Two-panel axial: CT | PSMA PET, [18F]PSMA-1007 tracer. Acquired on Siemens Biograph mCT Flow 20. PET matrix 200×200, 4.1 mm in-plane voxel size.
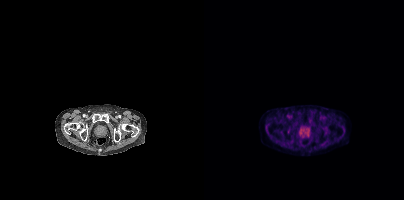
Coordinates are pixels of the whole 404×200 image, on the PET (right) panel. PSMA-avid tumor lesion bounding boxes:
| # | x0 | y0 | x1 | y1 |
|---|---|---|---|---|
| 1 | 288 | 129 | 289 | 133 |
Small PSMA-avid foci (2 to 4 PET voxels across) near (center x, center y): (306, 135); (302, 136).